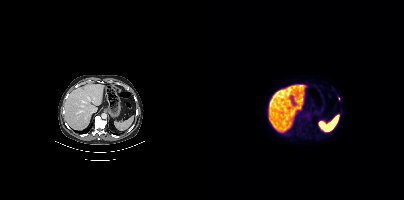
Findings: Only PSMA-avid lesion pieces thinner than 2 PET voxels on this slice (not listed).
Technique: Paired axial CT (left) and PSMA PET (right), 18F-PSMA tracer. slice position z = -1229 mm.